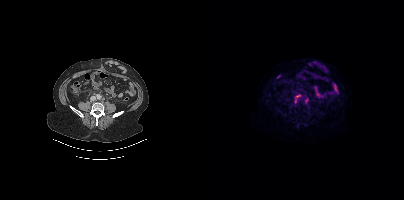
Coordinates are pixels of the whole 404×200 image, on the PET (right) panel. Small PSMA-avid foci (2 to 4 PET voxels across) near (center x, center y): (299, 95) (306, 100) (295, 102).